modality: PSMA PET/CT | tracer: [18F]PSMA-1007 | view: axial | PET matrix: 200×200
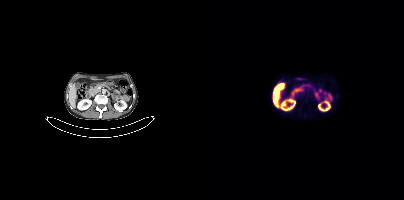
Only PSMA-avid lesion pieces thinner than 2 PET voxels on this slice (not listed).